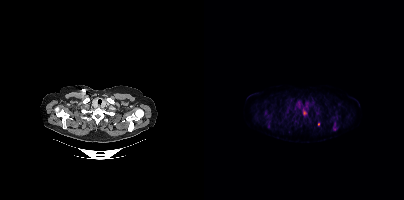
Findings: Coordinates are pixels of the whole 404×200 image, on the PET (right) panel. PSMA-avid tumor lesion bounding boxes (x0,y0,x1,y1): [332,119,338,130] [302,108,307,115]. Small PSMA-avid foci (2 to 4 PET voxels across) near (center x, center y): (266, 113) (296, 115) (318, 123) (301, 122) (268, 125) (296, 118).
- Left: CT. Right: PSMA PET, same axial level, [18F]PSMA-1007 tracer
- PET matrix 200×200, 4.1 mm in-plane voxel size